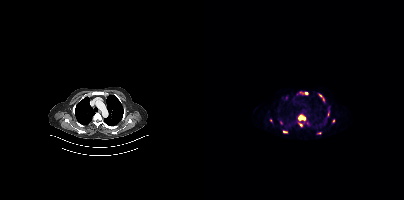
Technique: Paired axial CT (left) and PSMA PET (right), 68Ga tracer.
Findings: Coordinates are pixels of the whole 404×200 image, on the PET (right) panel. (showing 11 of 12 foci) PSMA-avid tumor lesion bounding boxes (x1, y1, x2, y2): x1=298 y1=115 x2=305 y2=120 | x1=318 y1=93 x2=324 y2=101 | x1=305 y1=120 x2=309 y2=124 | x1=298 y1=123 x2=302 y2=126 | x1=328 y1=107 x2=329 y2=111. Small PSMA-avid foci (2 to 4 PET voxels across) near (center x, center y): (281, 122) | (319, 133) | (306, 93) | (284, 131) | (328, 114) | (333, 120).